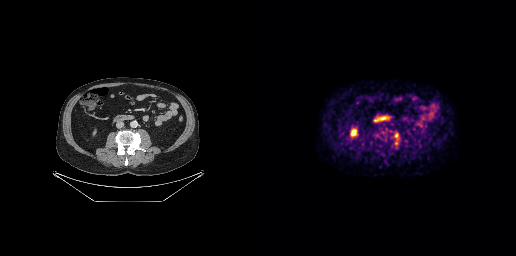
{"image_size":[516,256],"boxes_on":"pet_panel","coord_format":"x0,y0,x1,y1","partial":true,"lesion_bboxes":[[393,133,399,145],[382,128,387,132]],"modality":"PSMA PET/CT","view":"axial","tracer":"18F"}